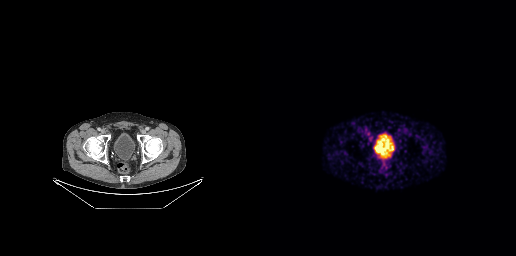
Findings: Negative for PSMA-avid disease on this slice.
Technique: Paired axial CT (left) and PSMA PET (right), 68Ga tracer. acquired on GE Discovery 690. PET matrix 256×256, 2.7 mm in-plane voxel size.